Left: CT. Right: PSMA PET, same axial level, 18F tracer.
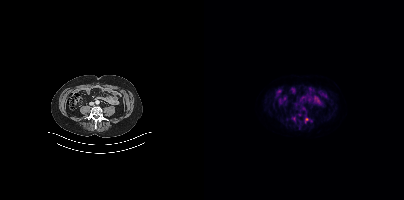
Only PSMA-avid lesion pieces thinner than 2 PET voxels on this slice (not listed).